- Left: CT. Right: PSMA PET, same axial level, 18F-PSMA tracer
- PET matrix 200×200, 4.1 mm in-plane voxel size
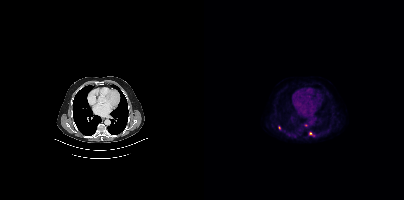
Findings: Coordinates are pixels of the whole 404×200 image, on the PET (right) panel. (showing 2 of 3 foci) Small PSMA-avid foci (2 to 4 PET voxels across) near (center x, center y): (310, 133), (279, 127).